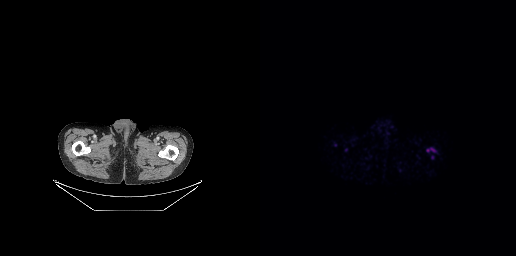
{"image_size":[516,256],"boxes_on":"pet_panel","coord_format":"x0,y0,x1,y1","lesion_bboxes":[],"small_foci_centers":[[428,149]],"modality":"PSMA PET/CT","view":"axial","tracer":"68Ga"}